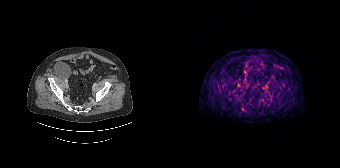
{"modality":"PSMA PET/CT","view":"axial","tracer":"[68Ga]Ga-PSMA-11","image_size":[340,168],"boxes_on":"pet_panel","coord_format":"x0,y0,x1,y1","lesion_bboxes":[],"small_foci_centers":[[242,109]]}